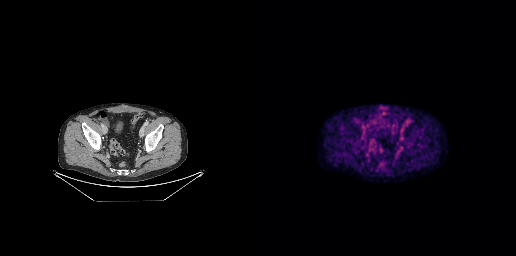
Paired axial CT (left) and PSMA PET (right), 18F-PSMA tracer. No tumor lesions annotated on this slice.